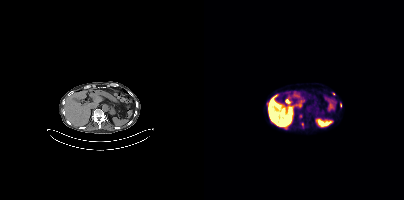
Findings: Coordinates are pixels of the whole 404×200 image, on the PET (right) panel. Small PSMA-avid foci (2 to 4 PET voxels across) near (center x, center y): (340, 104); (300, 116); (302, 124); (333, 93).
Technique: Left: CT. Right: PSMA PET, same axial level, [18F]PSMA-1007 tracer. acquired on Siemens Biograph mCT Flow 20. PET matrix 200×200, 4.1 mm in-plane voxel size.